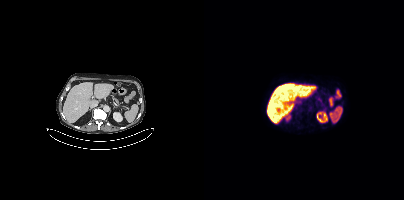
No tumor lesions annotated on this slice.
modality: PSMA PET/CT | tracer: 18F | view: axial